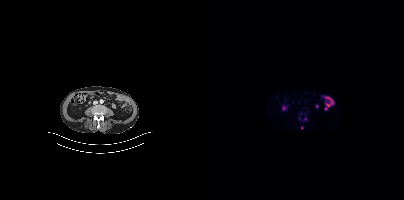
{"modality":"PSMA PET/CT","view":"axial","tracer":"18F-PSMA","image_size":[404,200],"boxes_on":"pet_panel","coord_format":"x0,y0,x1,y1","partial":true,"lesion_bboxes":[]}